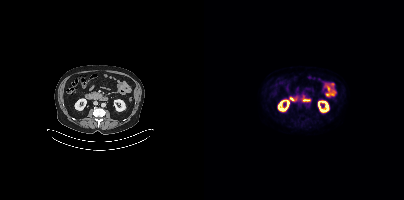
This slice has no annotated PSMA-avid lesion.